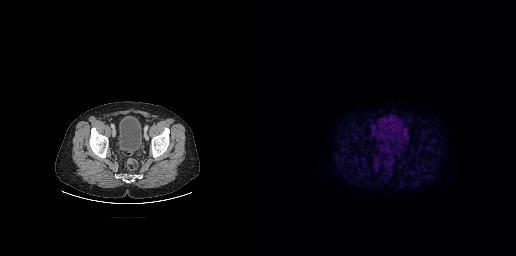
Findings: No PSMA-avid tumor lesions on this slice.
Technique: Paired axial CT (left) and PSMA PET (right), 18F-PSMA tracer. slice 57 of 263. PET matrix 256×256, 2.7 mm in-plane voxel size.